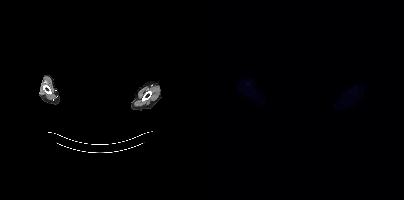
redaction: facial region redacted | modality: PSMA PET/CT | tracer: 18F-PSMA | view: axial | PET matrix: 200×200
Negative for PSMA-avid disease on this slice.